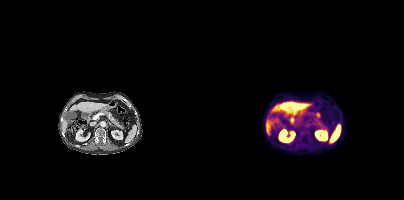
No PSMA-avid tumor lesions on this slice.